Left: CT. Right: PSMA PET, same axial level, [68Ga]Ga-PSMA-11 tracer. Acquired on Siemens Biograph 64-4R TruePoint. Slice 170 of 195.
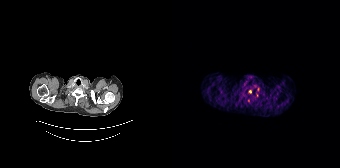
Coordinates are pixels of the whole 340×168 image, on the PET (right) panel. Small PSMA-avid foci (2 to 4 PET voxels across) near (center x, center y): (258, 89) / (250, 91).